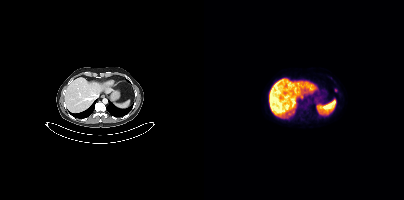
Technique: Two-panel axial: CT | PSMA PET, 18F tracer. acquired on Siemens Biograph mCT Flow 20. slice 254 of 429. PET matrix 200×200, 4.1 mm in-plane voxel size.
Findings: Coordinates are pixels of the whole 404×200 image, on the PET (right) panel. Small PSMA-avid foci (2 to 4 PET voxels across) near (center x, center y): (315, 100) | (335, 89).